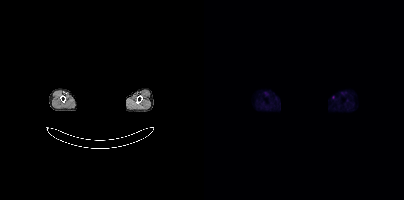
Findings: No tumor lesions annotated on this slice.
Technique: Two-panel axial: CT | PSMA PET, 18F-PSMA tracer. PET matrix 200×200, 4.1 mm in-plane voxel size.
Note: The face region was removed for patient privacy by blanking a rectangle over the head.